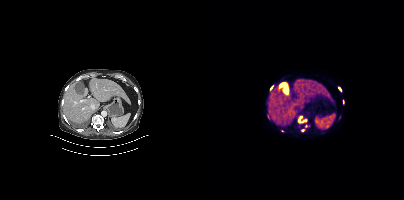
{"modality":"PSMA PET/CT","view":"axial","tracer":"[18F]PSMA-1007","image_size":[404,200],"boxes_on":"pet_panel","coord_format":"x0,y0,x1,y1","lesion_bboxes":[[298,116,306,123],[338,87,341,91],[270,85,273,90]],"small_foci_centers":[[302,130],[343,101],[306,126],[282,130]]}